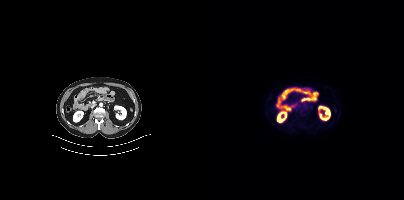
Two-panel axial: CT | PSMA PET, 18F-PSMA tracer. Acquired on Siemens Biograph mCT Flow 20. Slice position z = -1232 mm. No PSMA-avid tumor lesions on this slice.